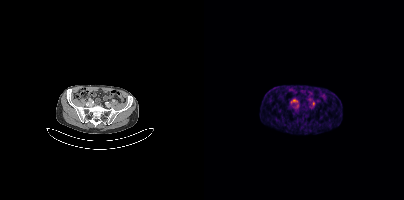
{"modality":"PSMA PET/CT","view":"axial","tracer":"68Ga","image_size":[404,200],"boxes_on":"pet_panel","coord_format":"x0,y0,x1,y1","lesion_bboxes":[[291,99,296,101]],"small_foci_centers":[[313,103]]}